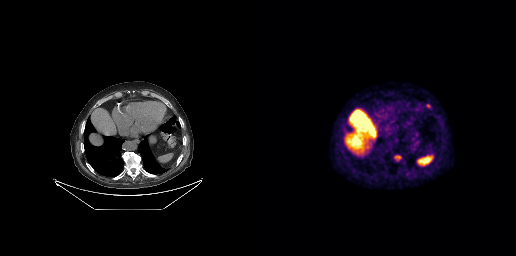
{"modality":"PSMA PET/CT","view":"axial","tracer":"18F-PSMA","image_size":[516,256],"boxes_on":"pet_panel","coord_format":"x0,y0,x1,y1","lesion_bboxes":[[395,156,400,158]],"small_foci_centers":[[428,105]]}